Left: CT. Right: PSMA PET, same axial level, [68Ga]Ga-PSMA-11 tracer. Acquired on GE Discovery 690.
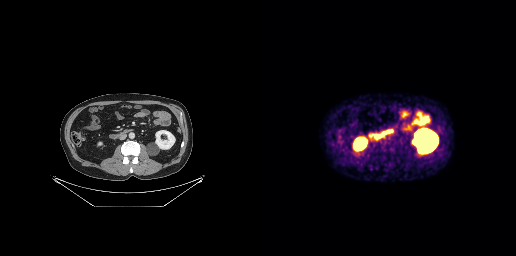
This slice has no annotated PSMA-avid lesion.